Technique: Paired axial CT (left) and PSMA PET (right), [18F]PSMA-1007 tracer. acquired on Siemens Biograph mCT Flow 20.
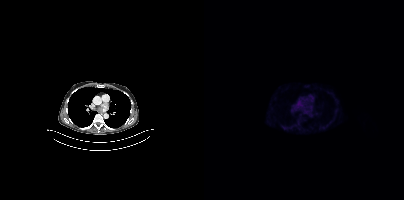
Findings: Negative for PSMA-avid disease on this slice.